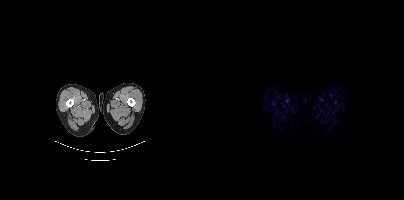
Findings: Negative for PSMA-avid disease on this slice.
Technique: Paired axial CT (left) and PSMA PET (right), 18F tracer.